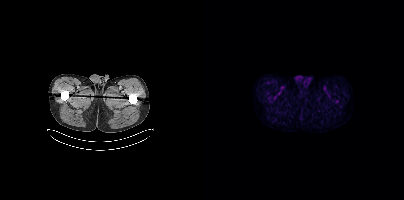
This slice has no annotated PSMA-avid lesion.